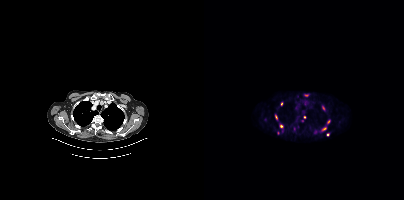
modality: PSMA PET/CT | tracer: 68Ga-PSMA | view: axial | PET matrix: 200×200
Coordinates are pixels of the whole 404×200 image, on the PET (right) panel. (showing 8 of 12 foci) PSMA-avid tumor lesion bounding box (x0, y0)-(x1, y1): (322, 128)-(326, 130). Small PSMA-avid foci (2 to 4 PET voxels across) near (center x, center y): (328, 121) | (281, 126) | (276, 116) | (304, 117) | (281, 104) | (323, 108) | (327, 134).